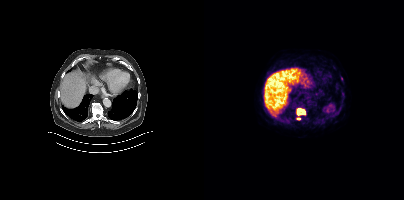
modality: PSMA PET/CT | tracer: 18F-PSMA | view: axial
Coordinates are pixels of the whole 404×200 image, on the PET (right) panel. PSMA-avid tumor lesion bounding box (x1, y1, x2, y2): x1=297 y1=108 x2=304 y2=114. Small PSMA-avid foci (2 to 4 PET voxels across) near (center x, center y): (298, 117) / (341, 79).